Privacy masking over the head, with the pixels inside a rectangle set to black.
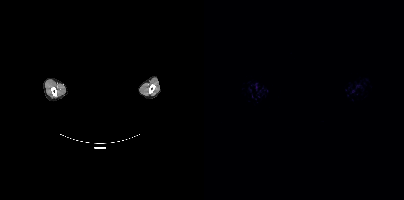
No tumor lesions annotated on this slice.